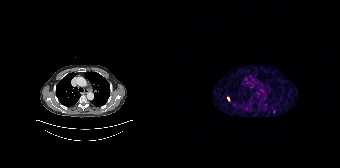
{"modality":"PSMA PET/CT","view":"axial","tracer":"68Ga-PSMA","image_size":[340,168],"boxes_on":"pet_panel","coord_format":"x0,y0,x1,y1","partial":true,"lesion_bboxes":[],"small_foci_centers":[[228,98],[251,86]]}